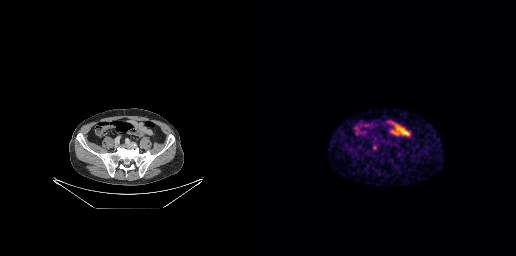
Coordinates are pixels of the whole 516×256 image, on the PET (right) panel. Small PSMA-avid focus (2 to 4 PET voxels across) near (center x, center y): (374, 147).